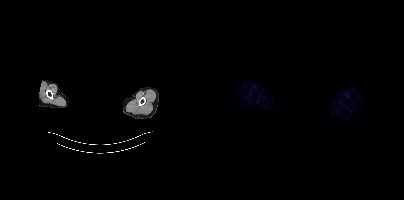
modality: PSMA PET/CT | tracer: 68Ga | view: axial | PET matrix: 200×200 | de-identification: head region blacked out before release
Negative for PSMA-avid disease on this slice.